Left: CT. Right: PSMA PET, same axial level, 68Ga tracer. Acquired on Siemens Biograph 64-4R TruePoint.
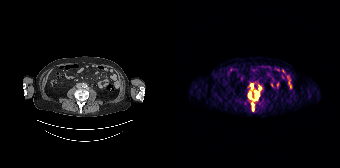
Coordinates are pixels of the whole 340×168 image, on the PET (right) panel. PSMA-avid tumor lesion bounding boxes (partial; 1 more focus not listed):
| # | x0 | y0 | x1 | y1 |
|---|---|---|---|---|
| 1 | 254 | 91 | 259 | 100 |
| 2 | 252 | 103 | 254 | 110 |
| 3 | 250 | 84 | 253 | 88 |
Small PSMA-avid foci (2 to 4 PET voxels across) near (center x, center y): (259, 87); (250, 93); (250, 97).